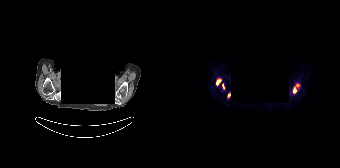
Left: CT. Right: PSMA PET, same axial level, 18F-PSMA tracer. Acquired on Siemens Biograph 64-4R TruePoint. Slice 143 of 165. PET matrix 168×168, 4.1 mm in-plane voxel size. The head region is masked for de-identification.
Coordinates are pixels of the whole 340×168 image, on the PET (right) panel. PSMA-avid tumor lesion bounding boxes:
| # | x0 | y0 | x1 | y1 |
|---|---|---|---|---|
| 1 | 293 | 83 | 300 | 93 |
| 2 | 216 | 78 | 221 | 85 |
| 3 | 227 | 93 | 230 | 97 |
| 4 | 222 | 83 | 224 | 89 |